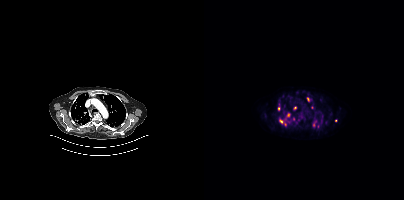
Technique: Two-panel axial: CT | PSMA PET, [18F]PSMA-1007 tracer. slice position z = -434 mm.
Findings: Coordinates are pixels of the whole 404×200 image, on the PET (right) panel. (showing 10 of 15 foci) PSMA-avid tumor lesion bounding boxes (x0, y0)-(x1, y1): (279, 119)-(286, 125) | (313, 120)-(317, 126) | (307, 97)-(309, 101). Small PSMA-avid foci (2 to 4 PET voxels across) near (center x, center y): (300, 118) | (279, 108) | (318, 126) | (321, 121) | (295, 107) | (293, 118) | (335, 120).